Paired axial CT (left) and PSMA PET (right), 18F-PSMA tracer. Acquired on Siemens Biograph 64-4R TruePoint. Slice 149 of 165. PET matrix 168×168, 4.1 mm in-plane voxel size. Any black rectangle over the head is a privacy mask, not anatomy.
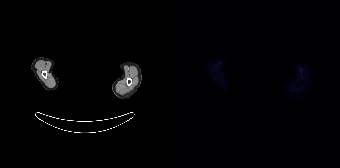
No PSMA-avid tumor lesions on this slice.